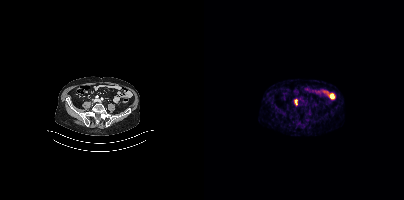
Coordinates are pixels of the whole 404×200 image, on the PET (right) panel. (showing 1 of 2 foci) Small PSMA-avid focus (2 to 4 PET voxels across) near (center x, center y): (295, 101).